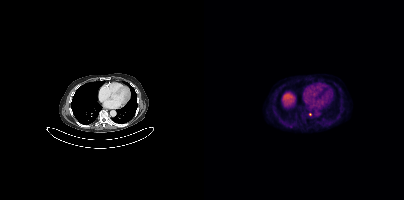
{"modality":"PSMA PET/CT","view":"axial","tracer":"[18F]PSMA-1007","image_size":[404,200],"boxes_on":"pet_panel","coord_format":"x0,y0,x1,y1","partial":true,"lesion_bboxes":[]}